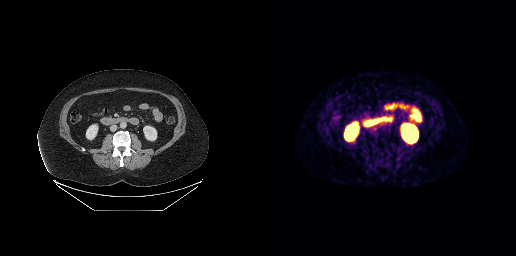
{"modality":"PSMA PET/CT","view":"axial","tracer":"18F-PSMA","image_size":[516,256],"boxes_on":"pet_panel","coord_format":"x0,y0,x1,y1","psma_avid_lesions":false}